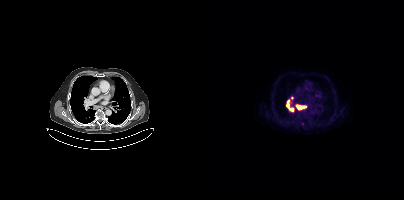
Coordinates are pixels of the whole 404×200 image, on the PET (right) panel. PSMA-avid tumor lesion bounding box (x1, y1, x2, y2): x1=296 y1=105 x2=305 y2=109.
modality: PSMA PET/CT | tracer: 18F | view: axial